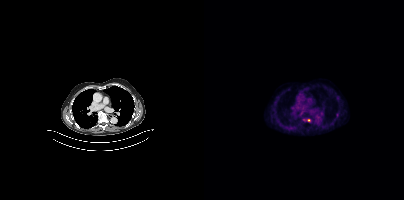
Coordinates are pixels of the whole 404×200 image, on the PET (right) panel. Small PSMA-avid foci (2 to 4 PET voxels across) near (center x, center y): (308, 120) | (303, 119).